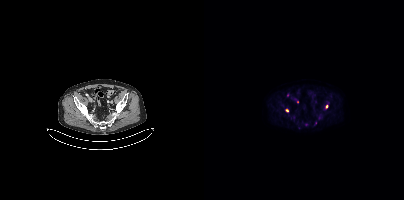
{"modality":"PSMA PET/CT","view":"axial","tracer":"18F-PSMA","image_size":[404,200],"boxes_on":"pet_panel","coord_format":"x0,y0,x1,y1","partial":true,"lesion_bboxes":[[325,104,328,108]],"small_foci_centers":[[286,109]]}